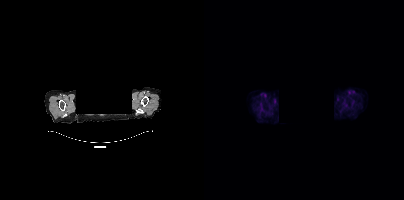
- de-identified by setting a box covering the face to black before release
- Left: CT. Right: PSMA PET, same axial level, 18F-PSMA tracer
- acquired on Siemens Biograph mCT Flow 20
Findings: This slice has no annotated PSMA-avid lesion.